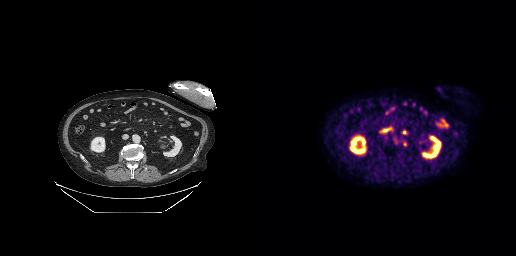
modality: PSMA PET/CT | tracer: 18F | view: axial | PET matrix: 256×256
Coordinates are pixels of the whole 516×256 image, on the PET (right) panel. PSMA-avid tumor lesion bounding box (x0,y0,x1,y1): [403,130,406,134]. Small PSMA-avid focus (2 to 4 PET voxels across) near (center x, center y): (404, 144).